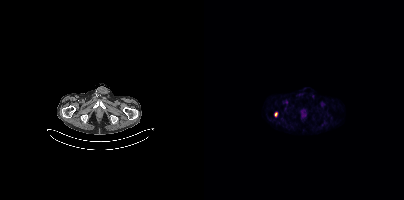
Coordinates are pixels of the whole 404×200 image, on the PET (right) panel. PSMA-avid tumor lesion bounding box (x1, y1, x2, y2): x1=274 y1=112 x2=277 y2=116.